Left: CT. Right: PSMA PET, same axial level, 18F-PSMA tracer. Slice 272 of 429. PET matrix 200×200, 4.1 mm in-plane voxel size.
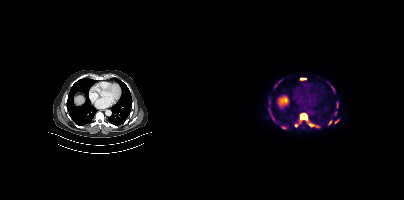
Coordinates are pixels of the whole 404×200 image, on the PET (right) panel. PSMA-avid tumor lesion bounding boxes (partial; 3 more foci not listed):
| # | x0 | y0 | x1 | y1 |
|---|---|---|---|---|
| 1 | 299 | 113 | 307 | 121 |
| 2 | 316 | 125 | 320 | 127 |
| 3 | 300 | 78 | 305 | 79 |
| 4 | 274 | 83 | 277 | 88 |
Small PSMA-avid foci (2 to 4 PET voxels across) near (center x, center y): (296, 125); (285, 127); (333, 88); (336, 121); (330, 122); (281, 127); (309, 124).